Left: CT. Right: PSMA PET, same axial level, 18F-PSMA tracer. Slice position z = -234 mm. PET matrix 200×200, 4.1 mm in-plane voxel size.
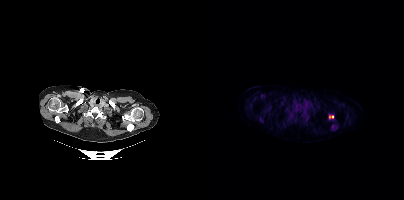
Coordinates are pixels of the whole 404×200 image, on the PET (right) panel. PSMA-avid tumor lesion bounding boxes:
| # | x0 | y0 | x1 | y1 |
|---|---|---|---|---|
| 1 | 329 | 114 | 333 | 118 |